modality: PSMA PET/CT | tracer: [68Ga]Ga-PSMA-11 | view: axial | PET matrix: 256×256
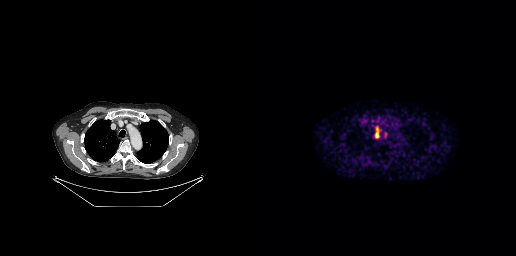
Coordinates are pixels of the whole 516×256 image, on the PET (right) panel. PSMA-avid tumor lesion bounding box (x0,y0,x1,y1): [375,128,378,138].